Paired axial CT (left) and PSMA PET (right), 18F-PSMA tracer.
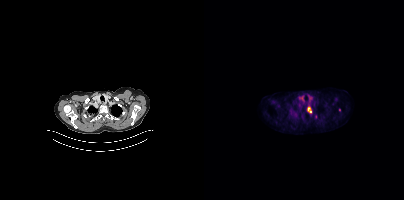
Coordinates are pixels of the whole 404×200 image, on the PET (right) panel. PSMA-avid tumor lesion bounding boxes (partial; 1 more focus not listed):
| # | x0 | y0 | x1 | y1 |
|---|---|---|---|---|
| 1 | 307 | 105 | 312 | 113 |
Small PSMA-avid focus (2 to 4 PET voxels across) near (center x, center y): (339, 109).